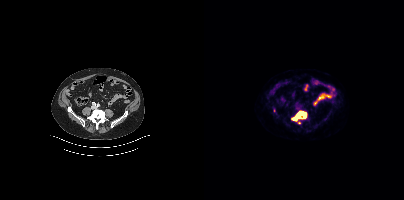
Technique: Paired axial CT (left) and PSMA PET (right), 18F tracer. slice position z = -676 mm.
Findings: Coordinates are pixels of the whole 404×200 image, on the PET (right) panel. (showing 2 of 3 foci) PSMA-avid tumor lesion bounding box (x1, y1, x2, y2): x1=291 y1=111 x2=306 y2=121. Small PSMA-avid focus (2 to 4 PET voxels across) near (center x, center y): (299, 122).